- Paired axial CT (left) and PSMA PET (right), 18F tracer
- acquired on Siemens Biograph mCT Flow 20
- PET matrix 200×200, 4.1 mm in-plane voxel size
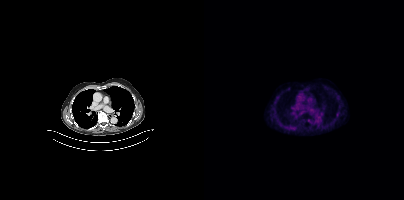
Findings: Only PSMA-avid lesion pieces thinner than 2 PET voxels on this slice (not listed).